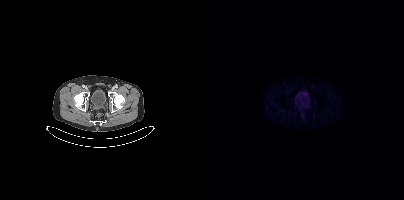
Left: CT. Right: PSMA PET, same axial level, 18F-PSMA tracer. Slice position z = -932 mm. No tumor lesions annotated on this slice.